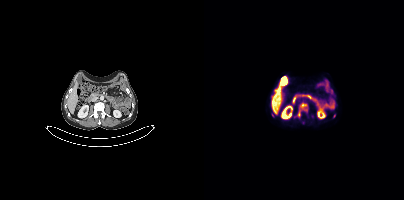
Two-panel axial: CT | PSMA PET, 18F-PSMA tracer. Slice 168 of 403. PET matrix 200×200, 4.1 mm in-plane voxel size. Coordinates are pixels of the whole 404×200 image, on the PET (right) panel. PSMA-avid tumor lesion bounding box (x1, y1, x2, y2): x1=297 y1=102 x2=307 y2=117.